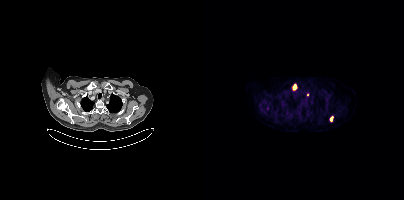
Coordinates are pixels of the whole 404×200 image, on the PET (right) panel. PSMA-avid tumor lesion bounding boxes (x0,y0,x1,y1): [294,84,296,89] [330,117,332,121]. Two-panel axial: CT | PSMA PET, 18F-PSMA tracer.